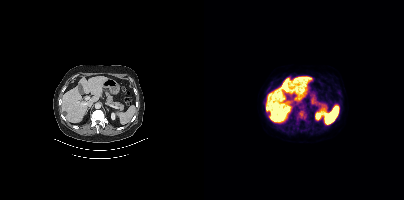
Coordinates are pixels of the whole 404×200 image, on the PET (right) panel. PSMA-avid tumor lesion bounding box (x0, y0)-(x1, y1): (295, 109)-(310, 126). Small PSMA-avid focus (2 to 4 PET voxels across) near (center x, center y): (339, 92).